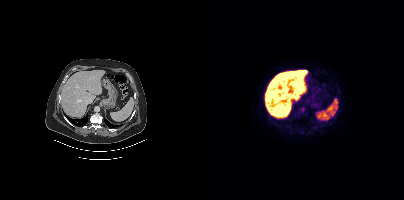
- Two-panel axial: CT | PSMA PET, 18F-PSMA tracer
- acquired on Siemens Biograph mCT Flow 20
- slice 250 of 435
- PET matrix 200×200, 4.1 mm in-plane voxel size
Findings: Negative for PSMA-avid disease on this slice.